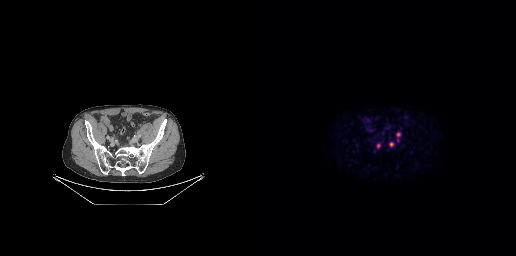
Two-panel axial: CT | PSMA PET, [18F]PSMA-1007 tracer.
Coordinates are pixels of the whole 516×256 image, on the PET (right) panel. PSMA-avid tumor lesion bounding boxes (partial; 1 more focus not listed):
| # | x0 | y0 | x1 | y1 |
|---|---|---|---|---|
| 1 | 389 | 142 | 393 | 146 |
| 2 | 396 | 132 | 400 | 136 |
| 3 | 377 | 144 | 380 | 148 |